modality: PSMA PET/CT | tracer: [18F]PSMA-1007 | view: axial | PET matrix: 200×200
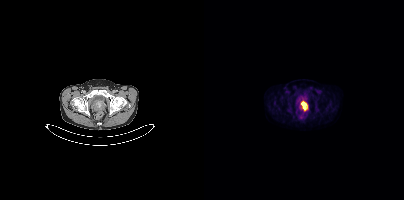
Coordinates are pixels of the whole 404×200 image, on the PET (right) panel. PSMA-avid tumor lesion bounding box (x0,y0,x1,y1): [300,100,307,111].